Paired axial CT (left) and PSMA PET (right), [68Ga]Ga-PSMA-11 tracer. Acquired on Siemens Biograph 64-4R TruePoint.
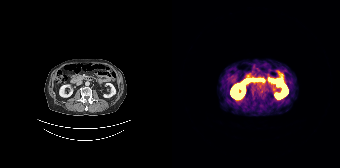
This slice has no annotated PSMA-avid lesion.